modality: PSMA PET/CT | tracer: [18F]PSMA-1007 | view: axial | PET matrix: 200×200
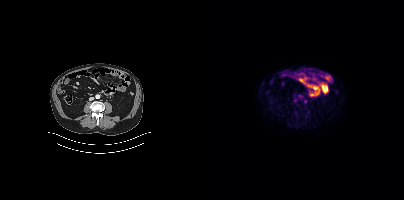
Only PSMA-avid lesion pieces thinner than 2 PET voxels on this slice (not listed).